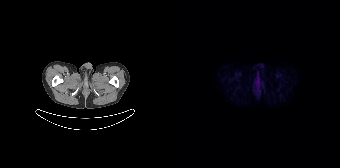
Negative for PSMA-avid disease on this slice. Left: CT. Right: PSMA PET, same axial level, 18F tracer. Acquired on Siemens Biograph 64-4R TruePoint. PET matrix 168×168, 4.1 mm in-plane voxel size.